Paired axial CT (left) and PSMA PET (right), [18F]PSMA-1007 tracer. PET matrix 200×200, 4.1 mm in-plane voxel size. The face region was removed for patient privacy by blanking a rectangle over the head.
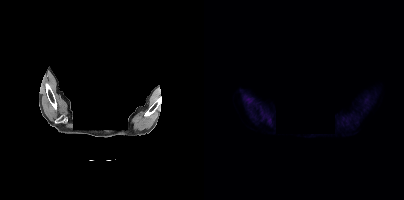
This slice has no annotated PSMA-avid lesion.